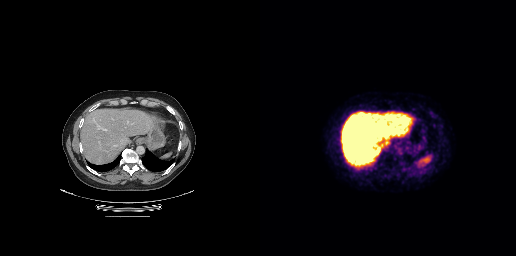
Left: CT. Right: PSMA PET, same axial level, 18F tracer. Acquired on GE Discovery 690. Slice 155 of 263. Negative for PSMA-avid disease on this slice.